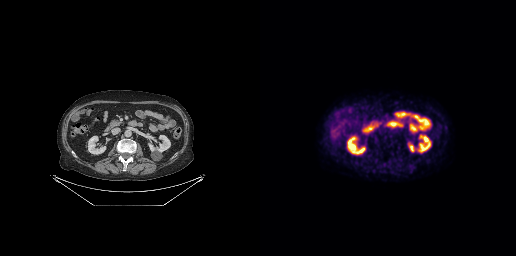
Findings: This slice has no annotated PSMA-avid lesion.
Technique: Paired axial CT (left) and PSMA PET (right), [18F]PSMA-1007 tracer. acquired on GE Discovery 690. slice 126 of 263. PET matrix 256×256, 2.7 mm in-plane voxel size.